Technique: Two-panel axial: CT | PSMA PET, 18F tracer. acquired on Siemens Biograph mCT Flow 20.
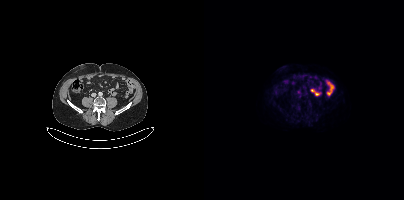
Findings: Coordinates are pixels of the whole 404×200 image, on the PET (right) panel. Small PSMA-avid focus (2 to 4 PET voxels across) near (center x, center y): (299, 92).